- Left: CT. Right: PSMA PET, same axial level, 18F tracer
- acquired on Siemens Biograph mCT Flow 20
- slice 197 of 381
- PET matrix 200×200, 4.1 mm in-plane voxel size
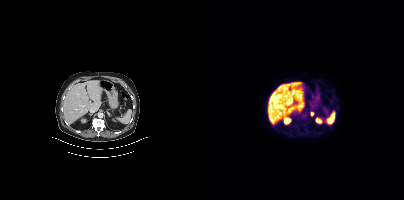
Findings: Coordinates are pixels of the whole 404×200 image, on the PET (right) panel. Small PSMA-avid focus (2 to 4 PET voxels across) near (center x, center y): (312, 113).